modality: PSMA PET/CT | tracer: 18F | view: axial | PET matrix: 200×200
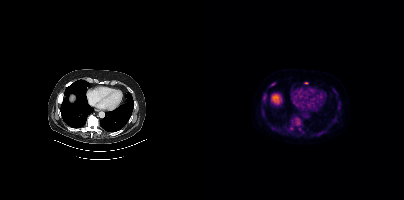
Coordinates are pixels of the whole 404×200 image, on the PET (right) panel. (showing 2 of 3 foci) Small PSMA-avid foci (2 to 4 PET voxels across) near (center x, center y): (264, 100) | (306, 82).